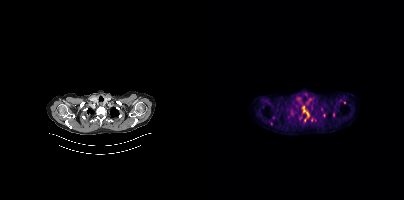
- Paired axial CT (left) and PSMA PET (right), [18F]PSMA-1007 tracer
- PET matrix 200×200, 4.1 mm in-plane voxel size
Findings: Coordinates are pixels of the whole 404×200 image, on the PET (right) panel. (showing 3 of 7 foci) PSMA-avid tumor lesion bounding box (x1, y1, x2, y2): x1=302 y1=106 x2=309 y2=116. Small PSMA-avid foci (2 to 4 PET voxels across) near (center x, center y): (344, 102) | (304, 120).